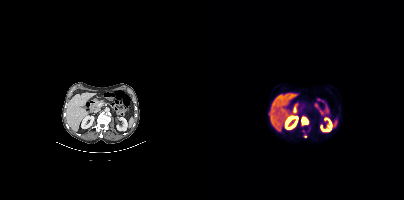
modality: PSMA PET/CT | tracer: 18F-PSMA | view: axial
Coordinates are pixels of the whole 404×200 image, on the PET (right) panel. PSMA-avid tumor lesion bounding box (x1, y1, x2, y2): x1=302 y1=117 x2=308 y2=124. Small PSMA-avid foci (2 to 4 PET voxels across) near (center x, center y): (304, 136); (303, 130).